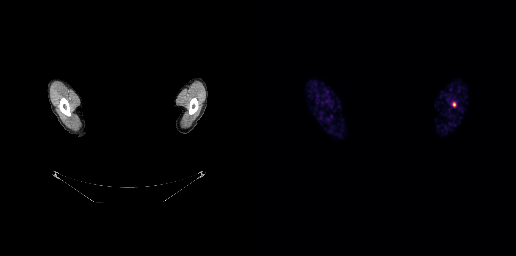
Coordinates are pixels of the whole 516×256 image, on the PET (right) panel. PSMA-avid tumor lesion bounding box (x1, y1, x2, y2): x1=452 y1=102 x2=455 y2=106.
modality: PSMA PET/CT | tracer: 68Ga-PSMA | view: axial | PET matrix: 256×256 | redaction: head region blanked (face removed)